redaction: black rectangle is a privacy mask | modality: PSMA PET/CT | tracer: 68Ga | view: axial | PET matrix: 168×168
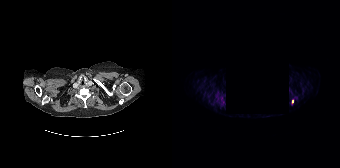
Coordinates are pixels of the whole 340×168 image, on the PET (right) panel. Small PSMA-avid focus (2 to 4 PET voxels across) near (center x, center y): (292, 101).